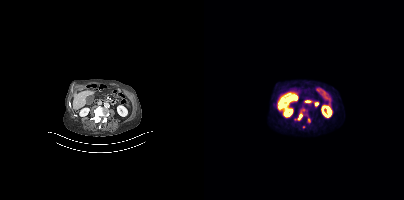
Technique: Paired axial CT (left) and PSMA PET (right), 18F-PSMA tracer.
Findings: Coordinates are pixels of the whole 404×200 image, on the PET (right) panel. (showing 2 of 3 foci) PSMA-avid tumor lesion bounding boxes (x0, y0)-(x1, y1): (297, 108)-(305, 120) | (308, 118)-(310, 122).